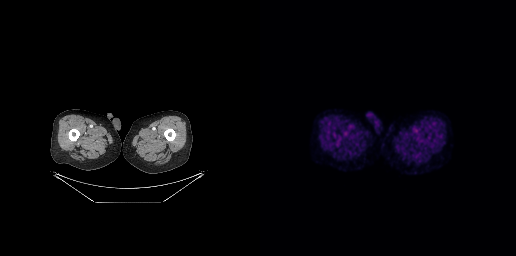
No PSMA-avid tumor lesions on this slice.